Left: CT. Right: PSMA PET, same axial level, 68Ga tracer. PET matrix 200×200, 4.1 mm in-plane voxel size.
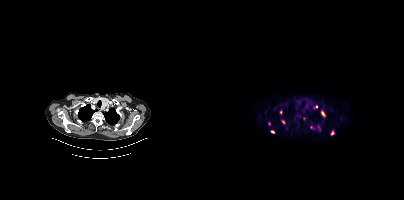
Coordinates are pixels of the whole 404×200 image, on the PET (right) panel. PSMA-avid tumor lesion bounding boxes (partial; 2 more foci not listed):
| # | x0 | y0 | x1 | y1 |
|---|---|---|---|---|
| 1 | 321 | 110 | 325 | 117 |
| 2 | 281 | 120 | 285 | 124 |
| 3 | 331 | 131 | 334 | 135 |
| 4 | 318 | 125 | 320 | 129 |
Small PSMA-avid foci (2 to 4 PET voxels across) near (center x, center y): (272, 131); (280, 112); (316, 106); (303, 118).